- Paired axial CT (left) and PSMA PET (right), [18F]PSMA-1007 tracer
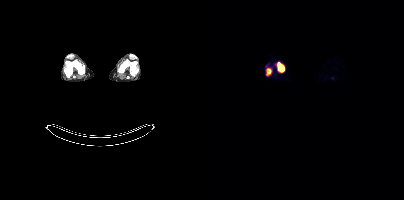
Findings: Coordinates are pixels of the whole 404×200 image, on the PET (right) panel. PSMA-avid tumor lesion bounding boxes (x0, y0)-(x1, y1): (277, 62)-(284, 72) | (266, 69)-(270, 75).